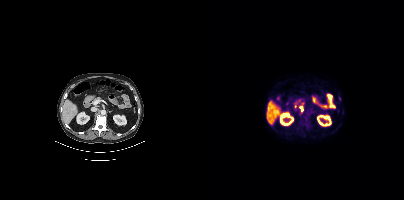
Paired axial CT (left) and PSMA PET (right), 18F tracer. Acquired on Siemens Biograph mCT Flow 20. PET matrix 200×200, 4.1 mm in-plane voxel size. Coordinates are pixels of the whole 404×200 image, on the PET (right) panel. PSMA-avid tumor lesion bounding box (x1, y1, x2, y2): x1=300 y1=106 x2=302 y2=111.